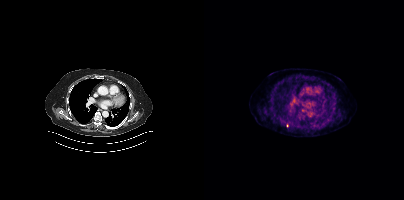
Coordinates are pixels of the whole 404×200 image, on the PET (right) panel. Small PSMA-avid focus (2 to 4 PET voxels across) near (center x, center y): (287, 125).